Technique: Paired axial CT (left) and PSMA PET (right), [18F]PSMA-1007 tracer. acquired on Siemens Biograph mCT Flow 20. PET matrix 200×200, 4.1 mm in-plane voxel size.
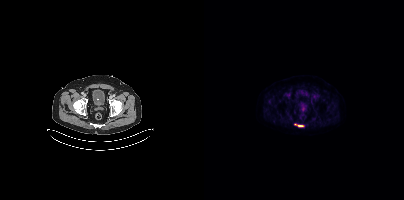
Findings: Coordinates are pixels of the whole 404×200 image, on the PET (right) panel. PSMA-avid tumor lesion bounding box (x1, y1, x2, y2): x1=294 y1=124 x2=303 y2=126.